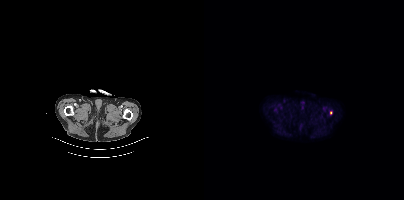
{"modality":"PSMA PET/CT","view":"axial","tracer":"18F","image_size":[404,200],"boxes_on":"pet_panel","coord_format":"x0,y0,x1,y1","lesion_bboxes":[],"small_foci_centers":[[331,112]]}